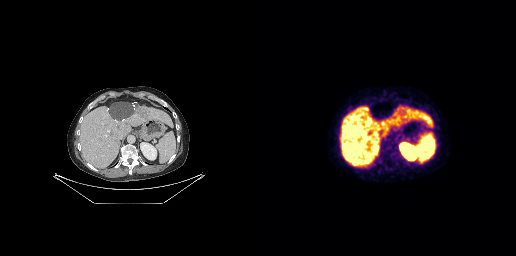
Left: CT. Right: PSMA PET, same axial level, [18F]PSMA-1007 tracer. Acquired on GE Discovery 690. Slice position z = -361 mm. No PSMA-avid tumor lesions on this slice.